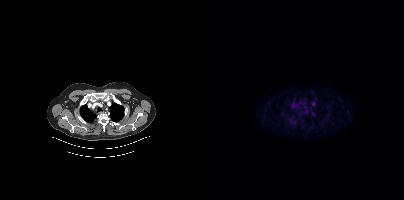
{"modality":"PSMA PET/CT","view":"axial","tracer":"[18F]PSMA-1007","image_size":[404,200],"boxes_on":"pet_panel","coord_format":"x0,y0,x1,y1","psma_avid_lesions":false}